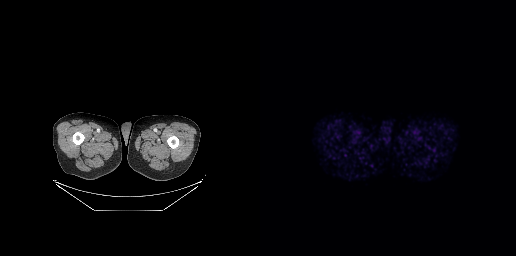
modality: PSMA PET/CT | tracer: 68Ga-PSMA | view: axial
Negative for PSMA-avid disease on this slice.